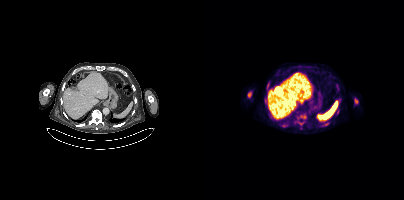
- Two-panel axial: CT | PSMA PET, [18F]PSMA-1007 tracer
Findings: Coordinates are pixels of the whole 404×200 image, on the PET (right) panel. (showing 3 of 4 foci) PSMA-avid tumor lesion bounding boxes (x1, y1, x2, y2): x1=247 y1=92 x2=251 y2=97; x1=354 y1=98 x2=358 y2=103; x1=298 y1=122 x2=303 y2=125.